Technique: Paired axial CT (left) and PSMA PET (right), [68Ga]Ga-PSMA-11 tracer. PET matrix 168×168, 4.1 mm in-plane voxel size.
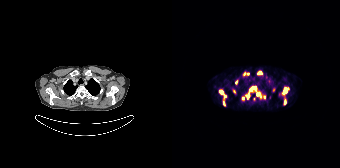
Findings: Coordinates are pixels of the whole 340×168 image, on the PET (right) panel. (showing 10 of 16 foci) PSMA-avid tumor lesion bounding boxes (x0,y0,x1,y1): [219,90,226,96] [283,87,287,93] [249,87,256,91] [243,72,248,75] [246,95,249,99] [284,100,285,104]. Small PSMA-avid foci (2 to 4 PET voxels across) near (center x, center y): (234, 91) (264, 97) (259, 72) (236, 82).